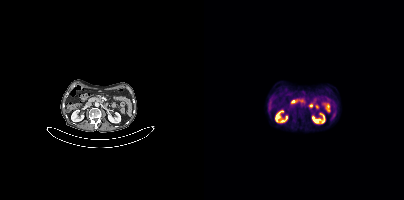
Technique: Paired axial CT (left) and PSMA PET (right), 18F tracer. acquired on Siemens Biograph mCT Flow 20.
Findings: No PSMA-avid tumor lesions on this slice.